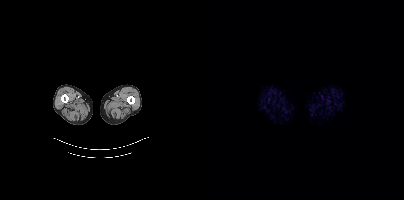
No PSMA-avid tumor lesions on this slice.
modality: PSMA PET/CT | tracer: 18F | view: axial